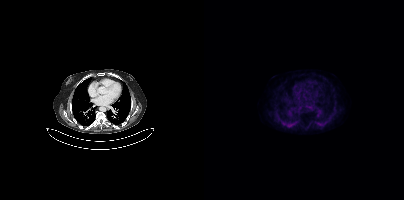
Findings: Negative for PSMA-avid disease on this slice.
Technique: Paired axial CT (left) and PSMA PET (right), 18F-PSMA tracer. acquired on Siemens Biograph mCT Flow 20. slice 265 of 395.